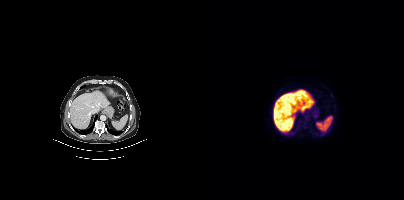
This slice has no annotated PSMA-avid lesion.